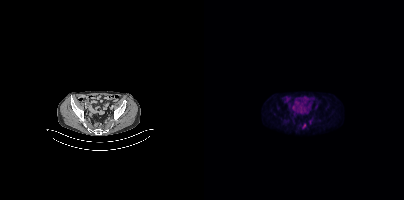
Coordinates are pixels of the whole 404×200 image, on the PET (right) panel. PSMA-avid tumor lesion bounding box (x1, y1, x2, y2): x1=302 y1=124 x2=305 y2=128. Small PSMA-avid focus (2 to 4 PET voxels across) near (center x, center y): (310, 121).